modality: PSMA PET/CT | tracer: 68Ga | view: axial | PET matrix: 168×168
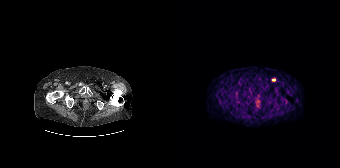
Coordinates are pixels of the whole 340×168 image, on the PET (right) panel. Small PSMA-avid focus (2 to 4 PET voxels across) near (center x, center y): (273, 79).